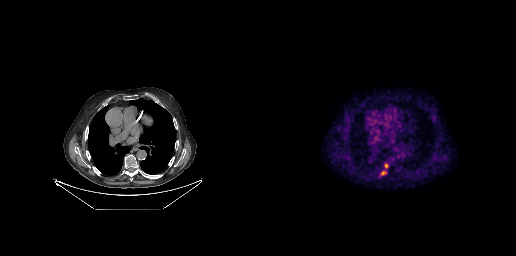
Coordinates are pixels of the whole 516×256 image, on the PET (right) panel. Small PSMA-avid foci (2 to 4 PET voxels across) near (center x, center y): (386, 165); (383, 172).